Left: CT. Right: PSMA PET, same axial level, 18F-PSMA tracer. Acquired on Siemens Biograph mCT Flow 20.
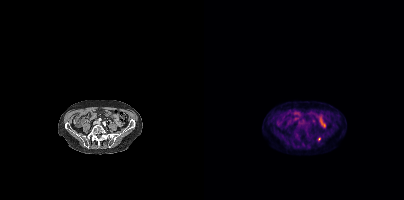
Coordinates are pixels of the whole 404×200 image, on the PET (right) panel. (showing 1 of 2 foci) Small PSMA-avid focus (2 to 4 PET voxels across) near (center x, center y): (319, 139).